modality: PSMA PET/CT | tracer: 18F-PSMA | view: axial | PET matrix: 200×200 | de-identification: head region blacked out before release
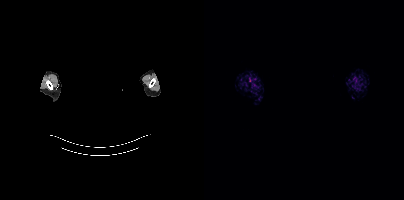
This slice has no annotated PSMA-avid lesion.